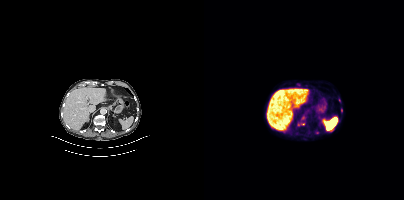
Coordinates are pixels of the whole 404×200 image, on the PET (right) panel. (showing 2 of 3 foci) Small PSMA-avid foci (2 to 4 PET voxels across) near (center x, center y): (341, 110) / (298, 84).